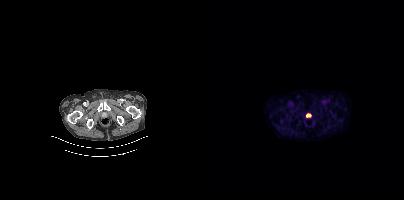
Findings: Coordinates are pixels of the whole 404×200 image, on the PET (right) panel. PSMA-avid tumor lesion bounding box (x0,y0,x1,y1): [306,114,310,117].
Technique: Left: CT. Right: PSMA PET, same axial level, 18F-PSMA tracer. slice position z = -1472 mm.